Left: CT. Right: PSMA PET, same axial level, 18F tracer. Acquired on Siemens Biograph mCT Flow 20.
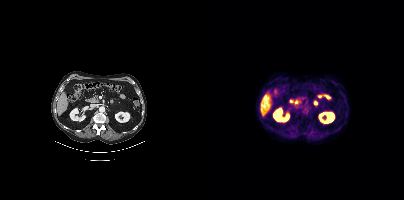
No tumor lesions annotated on this slice.